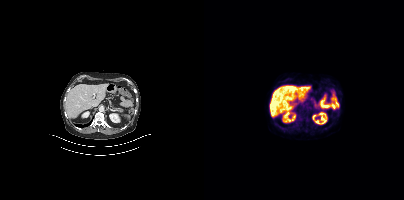
No PSMA-avid tumor lesions on this slice.